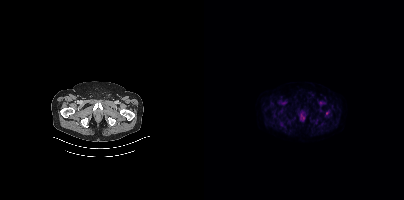
{"modality":"PSMA PET/CT","view":"axial","tracer":"18F-PSMA","image_size":[404,200],"boxes_on":"pet_panel","coord_format":"x0,y0,x1,y1","lesion_bboxes":[],"small_foci_centers":[[327,113]]}